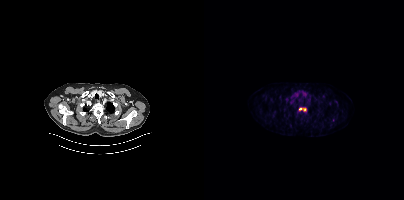
Coordinates are pixels of the whole 404×200 image, on the PET (right) panel. (showing 1 of 2 foci) PSMA-avid tumor lesion bounding box (x1, y1, x2, y2): x1=299 y1=108 x2=306 y2=111.